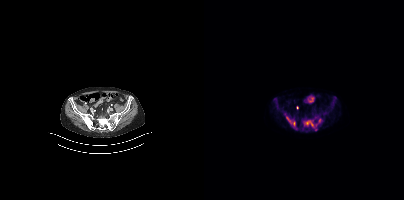
- Two-panel axial: CT | PSMA PET, 18F-PSMA tracer
- acquired on Siemens Biograph mCT Flow 20
- slice position z = -1473 mm
Findings: Coordinates are pixels of the whole 404×200 image, on the PET (right) panel. PSMA-avid tumor lesion bounding boxes (x0,y0,x1,y1): [304,120,315,125], [274,99,279,108], [317,118,322,123], [287,118,292,123], [314,126,317,130]. Small PSMA-avid focus (2 to 4 PET voxels across) near (center x, center y): (294, 123).